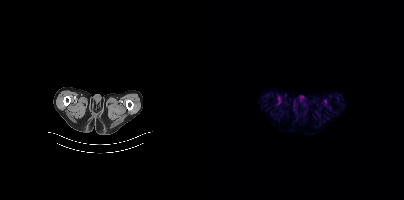
{"modality":"PSMA PET/CT","view":"axial","tracer":"[18F]PSMA-1007","image_size":[404,200],"boxes_on":"pet_panel","coord_format":"x0,y0,x1,y1","psma_avid_lesions":false}